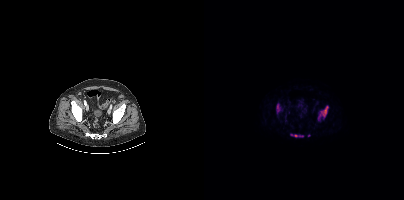
Technique: Two-panel axial: CT | PSMA PET, 18F tracer. PET matrix 200×200, 4.1 mm in-plane voxel size.
Findings: Coordinates are pixels of the whole 404×200 image, on the PET (right) panel. PSMA-avid tumor lesion bounding boxes (x0, y0)-(x1, y1): (318, 105)-(328, 120) | (290, 134)-(303, 137) | (276, 103)-(280, 113). Small PSMA-avid focus (2 to 4 PET voxels across) near (center x, center y): (309, 135).